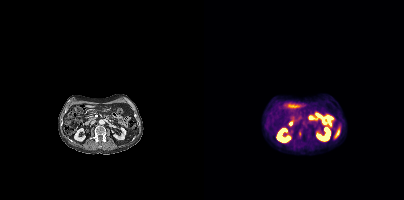
Coordinates are pixels of the whole 404×200 image, on the PET (right) panel. PSMA-avid tumor lesion bounding box (x0,y0,x1,y1): [299,131,301,136].